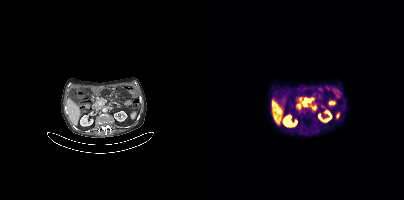
{"modality":"PSMA PET/CT","view":"axial","tracer":"18F-PSMA","image_size":[404,200],"boxes_on":"pet_panel","coord_format":"x0,y0,x1,y1","lesion_bboxes":[[299,97,314,106]]}